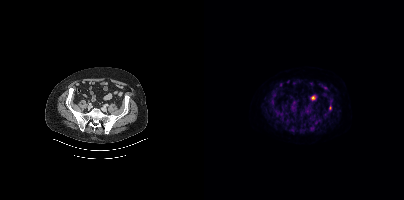
Coordinates are pixels of the whole 404×200 image, on the PET (right) panel. Small PSMA-avid focus (2 to 4 PET voxels across) near (center x, center y): (329, 107).